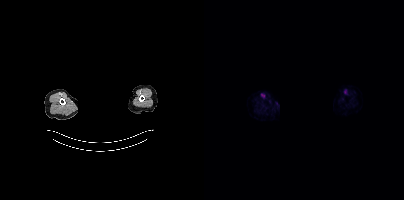
{"modality":"PSMA PET/CT","view":"axial","tracer":"[18F]PSMA-1007","image_size":[404,200],"boxes_on":"pet_panel","coord_format":"x0,y0,x1,y1","psma_avid_lesions":false,"de-identification":"face masked with black rectangle"}